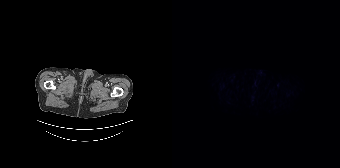
Technique: Paired axial CT (left) and PSMA PET (right), 18F tracer. acquired on Siemens Biograph 64-4R TruePoint.
Findings: No tumor lesions annotated on this slice.